- Paired axial CT (left) and PSMA PET (right), 18F tracer
- slice position z = -1499 mm
- PET matrix 200×200, 4.1 mm in-plane voxel size
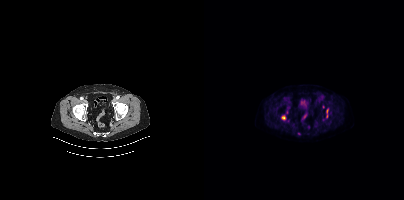
Findings: Coordinates are pixels of the whole 404×200 image, on the PET (right) panel. (showing 1 of 3 foci) Small PSMA-avid focus (2 to 4 PET voxels across) near (center x, center y): (283, 117).